Technique: Two-panel axial: CT | PSMA PET, 18F tracer. slice position z = -849 mm. PET matrix 200×200, 4.1 mm in-plane voxel size.
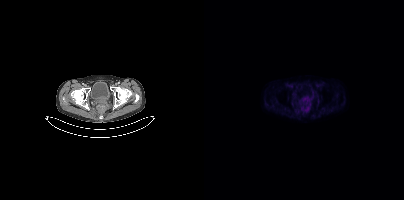
Findings: Coordinates are pixels of the whole 404×200 image, on the PET (right) panel. Small PSMA-avid foci (2 to 4 PET voxels across) near (center x, center y): (306, 108), (305, 98), (308, 100).